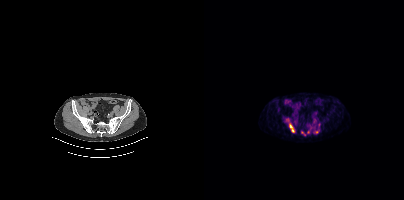
Coordinates are pixels of the whole 404×200 image, on the PET (right) panel. PSMA-avid tumor lesion bounding boxes (partial; 2 more foci not listed):
| # | x0 | y0 | x1 | y1 |
|---|---|---|---|---|
| 1 | 289 | 124 | 294 | 132 |
Small PSMA-avid focus (2 to 4 PET voxels across) near (center x, center y): (316, 131).
Two-panel axial: CT | PSMA PET, 68Ga tracer.